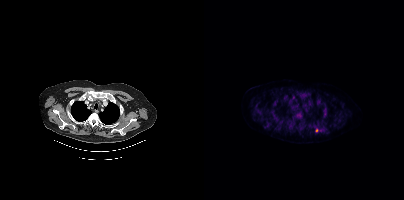
Coordinates are pixels of the whole 404×200 image, on the PET (right) panel. Small PSMA-avid focus (2 to 4 PET voxels across) near (center x, center y): (316, 130).